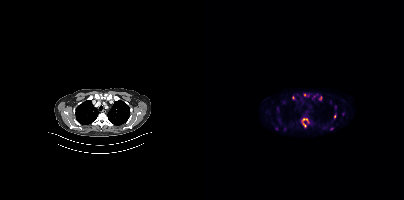
Findings: Coordinates are pixels of the whole 404×200 image, on the PET (right) panel. (showing 9 of 11 foci) PSMA-avid tumor lesion bounding boxes (x1, y1, x2, y2): x1=301 y1=118 x2=309 y2=127 / x1=319 y1=96 x2=321 y2=100. Small PSMA-avid foci (2 to 4 PET voxels across) near (center x, center y): (335, 115) / (293, 97) / (308, 95) / (304, 94) / (335, 106) / (284, 128) / (332, 128).
Technique: Left: CT. Right: PSMA PET, same axial level, [18F]PSMA-1007 tracer. slice position z = -1004 mm.